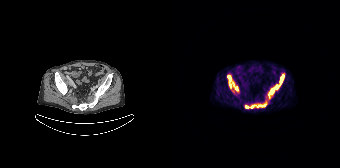
Coordinates are pixels of the whole 340×168 image, on the PET (right) panel. PSMA-avid tumor lesion bounding boxes (x0, y0)-(x1, y1): (227, 75)-(238, 90) | (269, 85)-(278, 96) | (257, 104)-(265, 107) | (245, 105)-(253, 108) | (280, 75)-(283, 83).